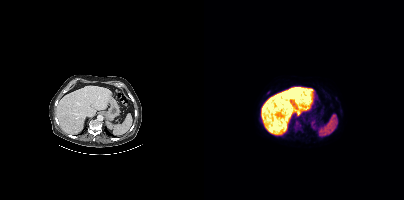
Left: CT. Right: PSMA PET, same axial level, 18F-PSMA tracer. Slice position z = -644 mm. PET matrix 200×200, 4.1 mm in-plane voxel size. Coordinates are pixels of the whole 404×200 image, on the PET (right) panel. (showing 2 of 3 foci) Small PSMA-avid foci (2 to 4 PET voxels across) near (center x, center y): (297, 122); (268, 92).